- Left: CT. Right: PSMA PET, same axial level, [18F]PSMA-1007 tracer
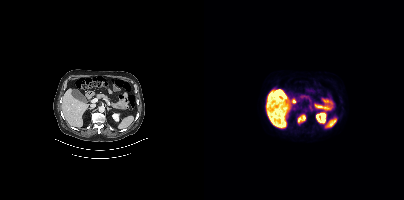
Findings: Coordinates are pixels of the whole 404×200 image, on the PET (right) panel. PSMA-avid tumor lesion bounding box (x0,y0,x1,y1): [298,114,306,122].